Paired axial CT (left) and PSMA PET (right), 18F tracer. Slice 228 of 299. PET matrix 256×256, 2.7 mm in-plane voxel size.
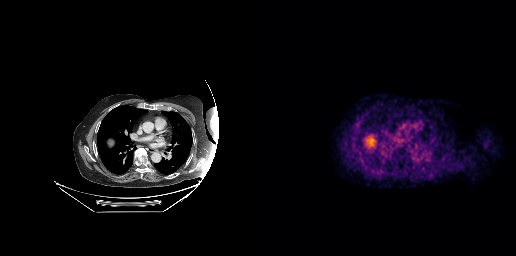
This slice has no annotated PSMA-avid lesion.